Technique: Two-panel axial: CT | PSMA PET, [18F]PSMA-1007 tracer. acquired on Siemens Biograph mCT Flow 20. slice 76 of 427.
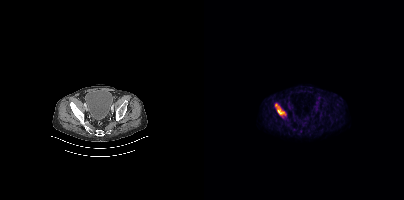
Findings: Coordinates are pixels of the whole 404×200 image, on the PET (right) panel. PSMA-avid tumor lesion bounding box (x0,y0,x1,y1): [275,104,285,114].